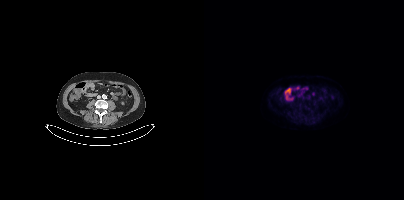
This slice has no annotated PSMA-avid lesion.